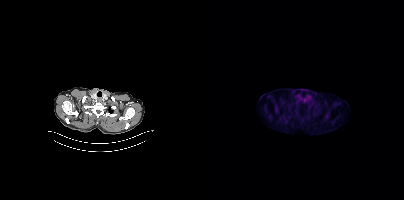
No PSMA-avid tumor lesions on this slice. Left: CT. Right: PSMA PET, same axial level, 18F tracer. Acquired on Siemens Biograph mCT Flow 20.